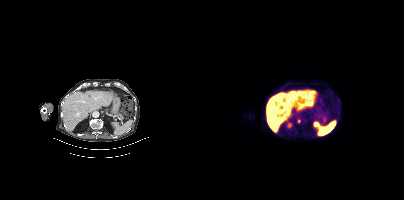
Findings: Coordinates are pixels of the whole 404×200 image, on the PET (right) panel. Small PSMA-avid focus (2 to 4 PET voxels across) near (center x, center y): (299, 121).
- Paired axial CT (left) and PSMA PET (right), 18F-PSMA tracer
- PET matrix 200×200, 4.1 mm in-plane voxel size